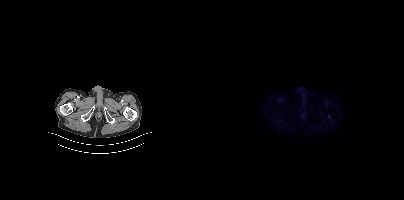
{"modality":"PSMA PET/CT","view":"axial","tracer":"18F-PSMA","image_size":[404,200],"boxes_on":"pet_panel","coord_format":"x0,y0,x1,y1","lesion_bboxes":[],"small_foci_centers":[[329,116]]}